Technique: Paired axial CT (left) and PSMA PET (right), 18F-PSMA tracer.
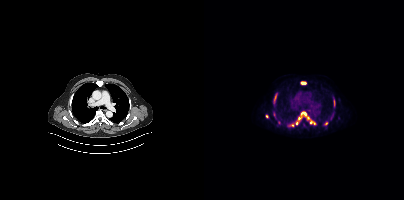
Findings: Coordinates are pixels of the whole 404×200 image, on the PET (right) panel. (showing 11 of 13 foci) PSMA-avid tumor lesion bounding boxes (x0, y0)-(x1, y1): (274, 93)-(277, 102); (310, 120)-(315, 124); (289, 123)-(294, 126); (301, 82)-(305, 84); (302, 112)-(306, 115). Small PSMA-avid foci (2 to 4 PET voxels across) near (center x, center y): (326, 123); (279, 122); (333, 100); (308, 118); (296, 123); (266, 116).